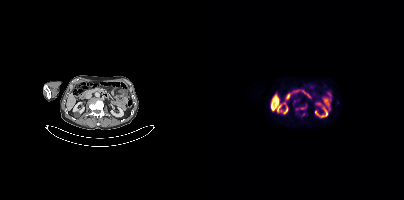
{"modality":"PSMA PET/CT","view":"axial","tracer":"18F-PSMA","image_size":[404,200],"boxes_on":"pet_panel","coord_format":"x0,y0,x1,y1","partial":true,"lesion_bboxes":[]}